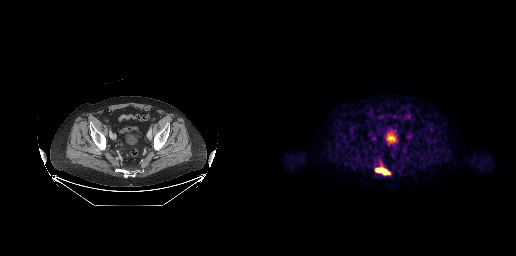
{"modality":"PSMA PET/CT","view":"axial","tracer":"18F","image_size":[516,256],"boxes_on":"pet_panel","coord_format":"x0,y0,x1,y1","lesion_bboxes":[[375,167,390,175]]}